modality: PSMA PET/CT | tracer: 18F | view: axial | PET matrix: 256×256
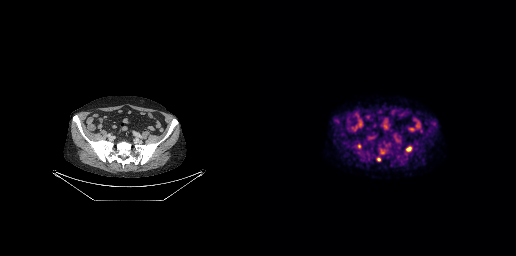
Coordinates are pixels of the whole 516×256 image, on the PET (right) panel. PSMA-avid tumor lesion bounding boxes (x0,y0,x1,y1): [406,147,411,151]; [377,157,380,161]. Small PSMA-avid foci (2 to 4 PET voxels across) near (center x, center y): (359, 146); (382, 153).